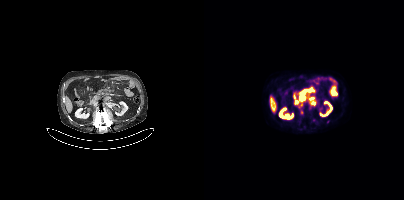
Coordinates are pixels of the whole 404×200 image, on the PET (right) panel. PSMA-avid tumor lesion bounding boxes (x1, y1, x2, y2): x1=299 y1=87 x2=313 y2=100; x1=300 y1=109 x2=303 y2=114. Small PSMA-avid focus (2 to 4 PET voxels across) near (center x, center y): (313, 103).